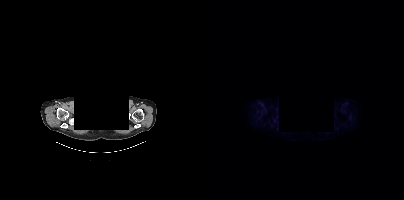
The head region is masked for de-identification. Paired axial CT (left) and PSMA PET (right), 18F-PSMA tracer. Acquired on Siemens Biograph mCT Flow 20. Coordinates are pixels of the whole 404×200 image, on the PET (right) panel. Small PSMA-avid focus (2 to 4 PET voxels across) near (center x, center y): (274, 120).